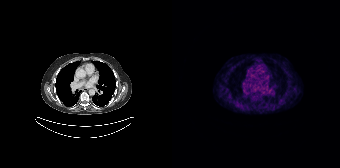
This slice has no annotated PSMA-avid lesion. Two-panel axial: CT | PSMA PET, 68Ga-PSMA tracer. Acquired on Siemens Biograph 64-4R TruePoint.